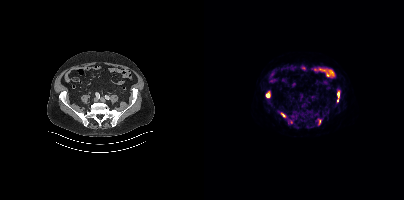
Findings: Coordinates are pixels of the whole 404×200 image, on the PET (right) panel. (showing 5 of 6 foci) PSMA-avid tumor lesion bounding boxes (x0,y0,x1,y1): [337,91,339,97]; [266,93,269,97]; [281,113,285,117]. Small PSMA-avid foci (2 to 4 PET voxels across) near (center x, center y): (337, 100); (291, 121).
- Paired axial CT (left) and PSMA PET (right), [18F]PSMA-1007 tracer
- acquired on Siemens Biograph mCT Flow 20
- slice position z = -726 mm
- PET matrix 200×200, 4.1 mm in-plane voxel size